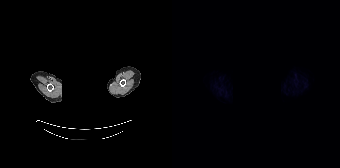
- head region blanked for anonymization (face removed)
- Left: CT. Right: PSMA PET, same axial level, 18F tracer
- slice position z = -534 mm
Findings: No tumor lesions annotated on this slice.